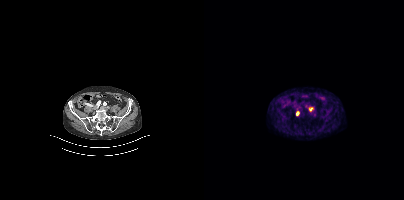
Coordinates are pixels of the whole 404×200 image, on the PET (right) panel. Small PSMA-avid foci (2 to 4 PET voxels across) near (center x, center y): (310, 109) | (297, 113) | (314, 114). Two-panel axial: CT | PSMA PET, [68Ga]Ga-PSMA-11 tracer. Acquired on Siemens Biograph mCT Flow 20. Slice position z = -948 mm.